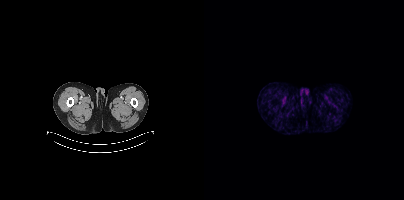
{"modality":"PSMA PET/CT","view":"axial","tracer":"[68Ga]Ga-PSMA-11","image_size":[404,200],"boxes_on":"pet_panel","coord_format":"x0,y0,x1,y1","psma_avid_lesions":false}